Paired axial CT (left) and PSMA PET (right), 18F tracer. Slice 420 of 433. A rectangle over the head was blacked out to remove identifiable facial features.
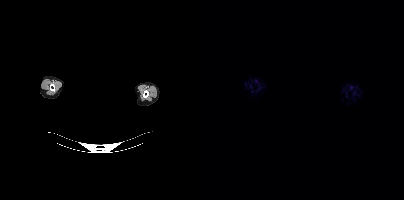
This slice has no annotated PSMA-avid lesion.